Left: CT. Right: PSMA PET, same axial level, [68Ga]Ga-PSMA-11 tracer. Acquired on Siemens Biograph 64-4R TruePoint. PET matrix 168×168, 4.1 mm in-plane voxel size.
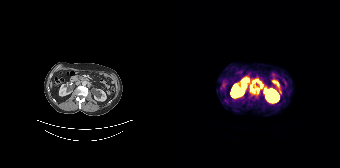
Coordinates are pixels of the whole 340×168 image, on the PET (right) panel. PSMA-avid tumor lesion bounding box (x0,y0,x1,y1): [250,85,260,93].